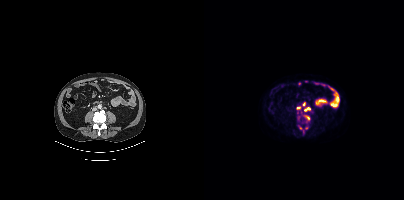
Findings: Coordinates are pixels of the whole 404×200 image, on the PET (right) panel. (showing 4 of 6 foci) PSMA-avid tumor lesion bounding boxes (x1, y1, x2, y2): x1=304 y1=107 x2=310 y2=111 / x1=302 y1=102 x2=305 y2=106. Small PSMA-avid foci (2 to 4 PET voxels across) near (center x, center y): (298, 107) / (307, 117).
- Paired axial CT (left) and PSMA PET (right), 18F-PSMA tracer
- PET matrix 200×200, 4.1 mm in-plane voxel size